Technique: Paired axial CT (left) and PSMA PET (right), 68Ga-PSMA tracer. slice position z = -819 mm.
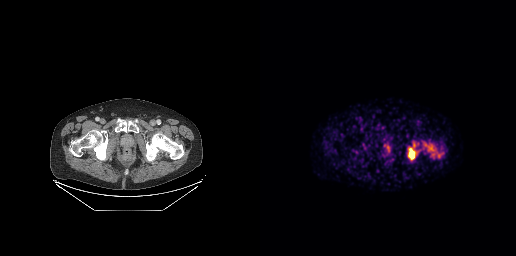
Findings: Coordinates are pixels of the whole 516×256 image, on the PET (right) panel. (showing 1 of 2 foci) PSMA-avid tumor lesion bounding box (x1, y1, x2, y2): x1=408 y1=148 x2=415 y2=159.